- Two-panel axial: CT | PSMA PET, 18F tracer
- acquired on GE Discovery 690
- slice position z = -682 mm
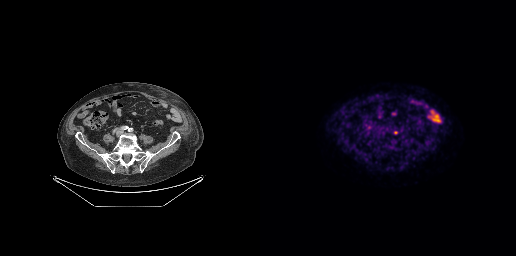
Findings: Coordinates are pixels of the whole 516×256 image, on the PET (right) panel. Small PSMA-avid focus (2 to 4 PET voxels across) near (center x, center y): (395, 132).